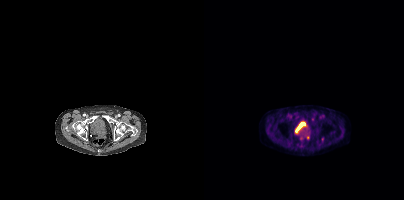
{"modality":"PSMA PET/CT","view":"axial","tracer":"18F","image_size":[404,200],"boxes_on":"pet_panel","coord_format":"x0,y0,x1,y1","lesion_bboxes":[[303,133,309,139],[321,137,323,141]],"small_foci_centers":[[312,119],[301,137],[302,117]]}